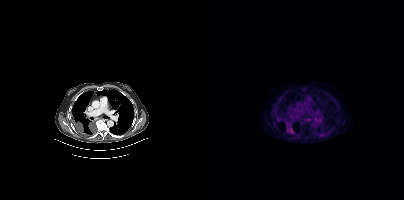
Paired axial CT (left) and PSMA PET (right), 18F-PSMA tracer. Acquired on Siemens Biograph mCT Flow 20. Slice position z = -1026 mm. PET matrix 200×200, 4.1 mm in-plane voxel size. Coordinates are pixels of the whole 404×200 image, on the PET (right) panel. PSMA-avid tumor lesion bounding box (x0,y0,x1,y1): [286,124,293,134]. Small PSMA-avid focus (2 to 4 PET voxels across) near (center x, center y): (277, 117).